Two-panel axial: CT | PSMA PET, 18F tracer. PET matrix 200×200, 4.1 mm in-plane voxel size.
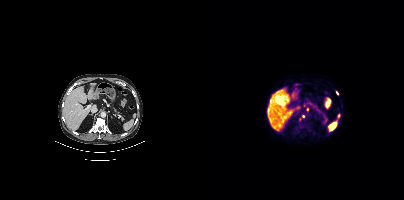
Coordinates are pixels of the whole 404×200 image, on the PET (right) panel. Small PSMA-avid foci (2 to 4 PET voxels across) near (center x, center y): (307, 109) / (303, 116) / (337, 93).